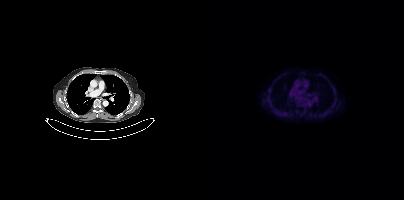
Findings: No tumor lesions annotated on this slice.
Technique: Paired axial CT (left) and PSMA PET (right), 18F tracer. acquired on Siemens Biograph mCT Flow 20. PET matrix 200×200, 4.1 mm in-plane voxel size.